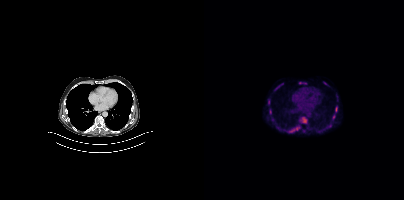
Technique: Paired axial CT (left) and PSMA PET (right), [18F]PSMA-1007 tracer. acquired on Siemens Biograph mCT Flow 20. slice position z = -376 mm. PET matrix 200×200, 4.1 mm in-plane voxel size.
Findings: Coordinates are pixels of the whole 404×200 image, on the PET (right) panel. PSMA-avid tumor lesion bounding boxes (x0,y0,x1,y1): [299,117,307,123], [289,126,299,132], [299,82,306,84], [335,106,337,112], [268,100,269,104], [332,115,335,119], [275,86,278,90].